Two-panel axial: CT | PSMA PET, 68Ga tracer. Acquired on GE Discovery 690.
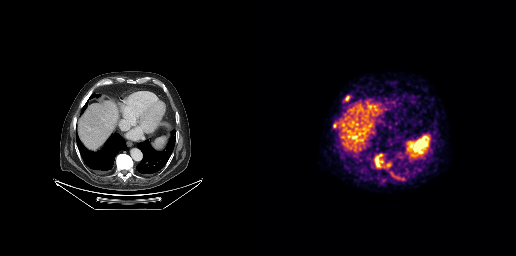
Coordinates are pixels of the whole 516×256 image, on the PET (right) panel. PSMA-avid tumor lesion bounding boxes (x0,y0,x1,y1): [374,154,390,167]; [344,95,350,101]; [333,122,336,128].